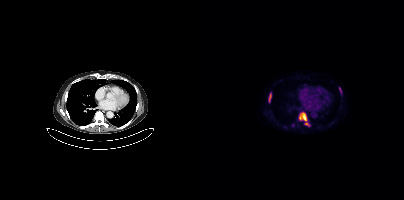
{"modality":"PSMA PET/CT","view":"axial","tracer":"18F-PSMA","image_size":[404,200],"boxes_on":"pet_panel","coord_format":"x0,y0,x1,y1","lesion_bboxes":[[299,112,309,125],[269,93,271,102],[339,87,341,93]],"small_foci_centers":[[292,125]]}